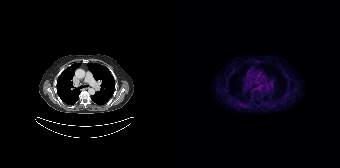
Left: CT. Right: PSMA PET, same axial level, 68Ga tracer. Slice position z = -245 mm. No tumor lesions annotated on this slice.